- Left: CT. Right: PSMA PET, same axial level, [68Ga]Ga-PSMA-11 tracer
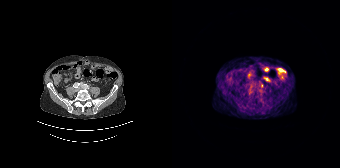
Findings: Coordinates are pixels of the whole 340×168 image, on the PET (right) panel. Small PSMA-avid focus (2 to 4 PET voxels across) near (center x, center y): (261, 85).